Technique: Left: CT. Right: PSMA PET, same axial level, 18F tracer. acquired on Siemens Biograph mCT Flow 20. PET matrix 200×200, 4.1 mm in-plane voxel size.
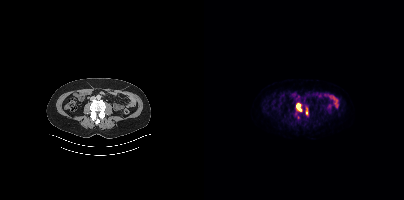
Findings: Coordinates are pixels of the whole 404×200 image, on the PET (right) panel. PSMA-avid tumor lesion bounding box (x0,y0,x1,y1): [296,103,301,111]. Small PSMA-avid focus (2 to 4 PET voxels across) near (center x, center y): (306, 112).